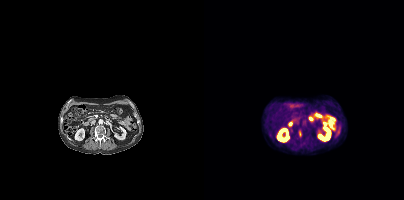
{"modality":"PSMA PET/CT","view":"axial","tracer":"[18F]PSMA-1007","image_size":[404,200],"boxes_on":"pet_panel","coord_format":"x0,y0,x1,y1","lesion_bboxes":[[298,130,301,136]]}